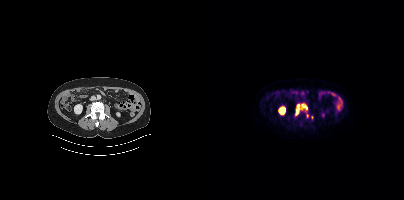
Two-panel axial: CT | PSMA PET, 18F tracer.
Coordinates are pixels of the whole 404×200 image, on the PET (right) panel. PSMA-avid tumor lesion bounding boxes (partial; 2 more foci not listed):
| # | x0 | y0 | x1 | y1 |
|---|---|---|---|---|
| 1 | 296 | 104 | 299 | 114 |
| 2 | 302 | 104 | 307 | 109 |